modality: PSMA PET/CT | tracer: 18F-PSMA | view: axial
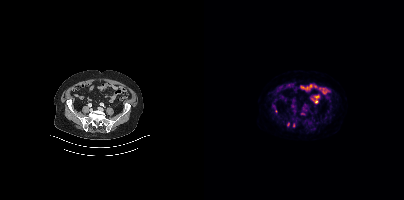
Only PSMA-avid lesion pieces thinner than 2 PET voxels on this slice (not listed).